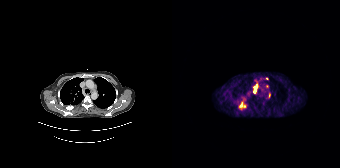
modality: PSMA PET/CT | tracer: 68Ga | view: axial
Coordinates are pixels of the whole 340×168 image, on the PET (right) panel. PSMA-avid tumor lesion bounding boxes (x0, y0)-(x1, y1): (239, 101)-(246, 109) | (253, 83)-(258, 93). Small PSMA-avid focus (2 to 4 PET voxels across) near (center x, center y): (267, 78).